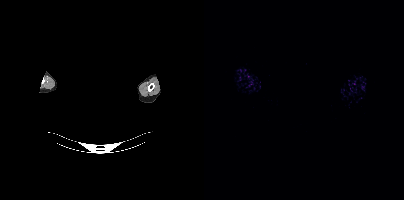
Left: CT. Right: PSMA PET, same axial level, 68Ga-PSMA tracer. Acquired on Siemens Biograph mCT Flow 20. PET matrix 200×200, 4.1 mm in-plane voxel size. Face de-identified by blanking a block of the head. No PSMA-avid tumor lesions on this slice.